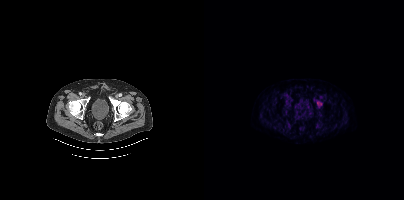
Only PSMA-avid lesion pieces thinner than 2 PET voxels on this slice (not listed). Paired axial CT (left) and PSMA PET (right), [18F]PSMA-1007 tracer. Acquired on Siemens Biograph mCT Flow 20. Slice position z = -931 mm.